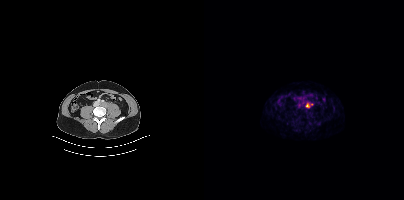
Coordinates are pixels of the whole 404×200 image, on the PET (right) panel. PSMA-avid tumor lesion bounding box (x1, y1, x2, y2): x1=306 y1=103 x2=309 y2=107. Small PSMA-avid focus (2 to 4 PET voxels across) near (center x, center y): (311, 104). Two-panel axial: CT | PSMA PET, [18F]PSMA-1007 tracer. Slice position z = -750 mm.